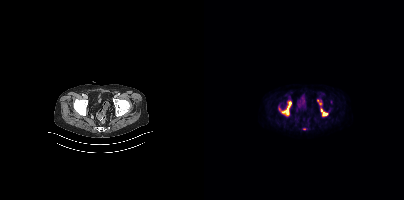
Coordinates are pixels of the whole 404×200 image, on the PET (right) panel. (showing 4 of 5 foci) PSMA-avid tumor lesion bounding boxes (x1, y1, x2, y2): x1=279 y1=101 x2=291 y2=114; x1=321 y1=109 x2=327 y2=115. Small PSMA-avid foci (2 to 4 PET voxels across) near (center x, center y): (317, 100); (320, 103).